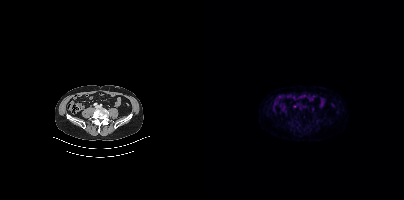
{"image_size":[404,200],"boxes_on":"pet_panel","coord_format":"x0,y0,x1,y1","psma_avid_lesions":false,"modality":"PSMA PET/CT","view":"axial","tracer":"68Ga-PSMA"}